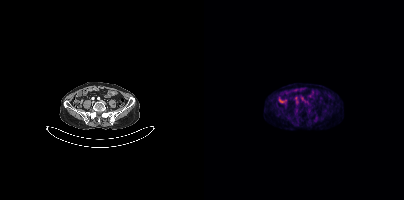
Paired axial CT (left) and PSMA PET (right), 18F-PSMA tracer. Slice 124 of 401. This slice has no annotated PSMA-avid lesion.